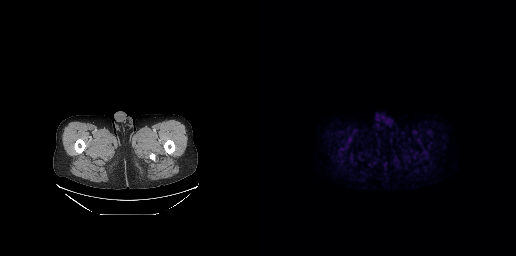
No PSMA-avid tumor lesions on this slice.